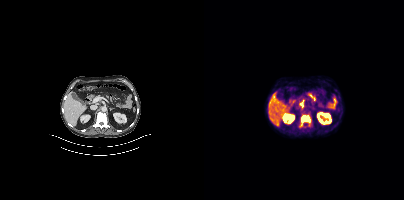
{"image_size":[404,200],"boxes_on":"pet_panel","coord_format":"x0,y0,x1,y1","partial":true,"lesion_bboxes":[[299,114,311,127]],"modality":"PSMA PET/CT","view":"axial","tracer":"18F-PSMA"}